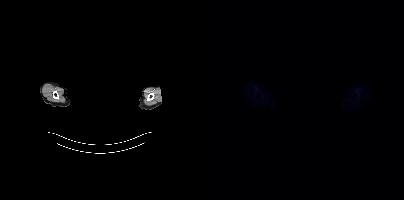
The face region was removed for patient privacy by blanking a rectangle over the head.
Negative for PSMA-avid disease on this slice.